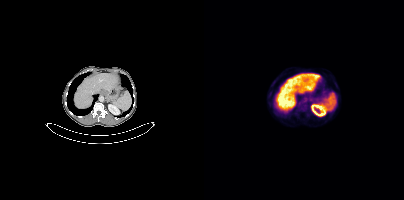
No tumor lesions annotated on this slice.